modality: PSMA PET/CT | tracer: [18F]PSMA-1007 | view: axial
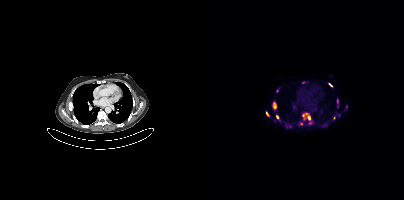
Coordinates are pixels of the whole 404×200 image, on the PET (right) panel. (showing 11 of 14 foci) PSMA-avid tumor lesion bounding boxes (x1, y1, x2, y2): x1=303 y1=113 x2=310 y2=120; x1=273 y1=103 x2=276 y2=108; x1=337 y1=99 x2=338 y2=103; x1=276 y1=115 x2=278 y2=119. Small PSMA-avid foci (2 to 4 PET voxels across) near (center x, center y): (301, 123); (330, 84); (267, 113); (334, 118); (346, 107); (303, 82); (277, 90).